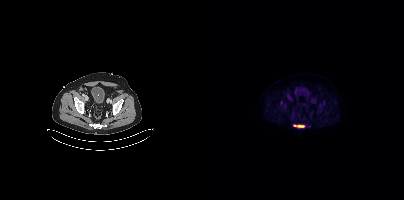
Coordinates are pixels of the whole 404×200 image, on the PET (right) panel. PSMA-avid tumor lesion bounding box (x0, y0)-(x1, y1): (293, 124)-(304, 127).